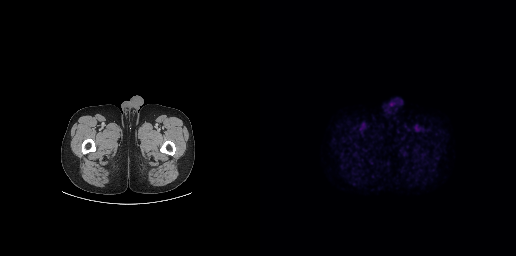
{"modality":"PSMA PET/CT","view":"axial","tracer":"18F-PSMA","image_size":[516,256],"boxes_on":"pet_panel","coord_format":"x0,y0,x1,y1","psma_avid_lesions":false}